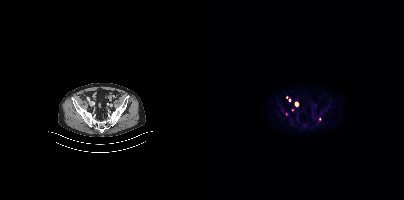
{"modality":"PSMA PET/CT","view":"axial","tracer":"18F-PSMA","image_size":[404,200],"boxes_on":"pet_panel","coord_format":"x0,y0,x1,y1","partial":true,"lesion_bboxes":[],"small_foci_centers":[[289,99]]}